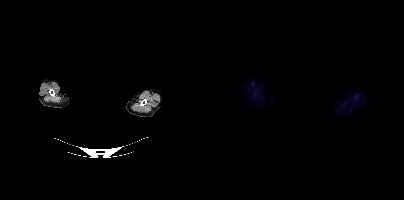
The face region was removed for patient privacy by blanking a rectangle over the head.
No PSMA-avid tumor lesions on this slice.